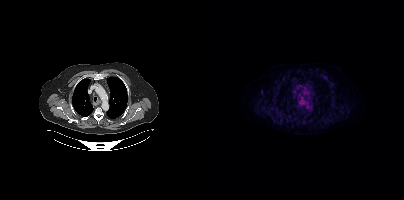
Findings: Negative for PSMA-avid disease on this slice.
- Two-panel axial: CT | PSMA PET, 18F-PSMA tracer
- slice position z = -217 mm